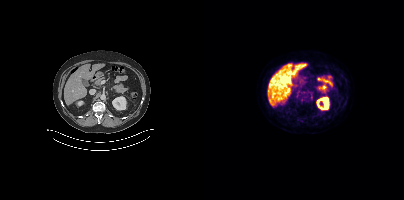
Coordinates are pixels of the whole 404×200 image, on the PET (right) panel. PSMA-avid tumor lesion bounding box (x0, y0)-(x1, y1): (309, 94)-(313, 99). Small PSMA-avid focus (2 to 4 PET voxels across) near (center x, center y): (300, 101).